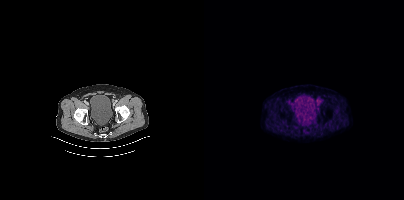
Left: CT. Right: PSMA PET, same axial level, 18F tracer. Slice 72 of 397. PET matrix 200×200, 4.1 mm in-plane voxel size. Only PSMA-avid lesion pieces thinner than 2 PET voxels on this slice (not listed).